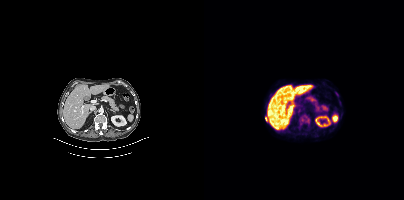
{"modality":"PSMA PET/CT","view":"axial","tracer":"18F","image_size":[404,200],"boxes_on":"pet_panel","coord_format":"x0,y0,x1,y1","lesion_bboxes":[[300,114,310,124]],"small_foci_centers":[[265,118]]}